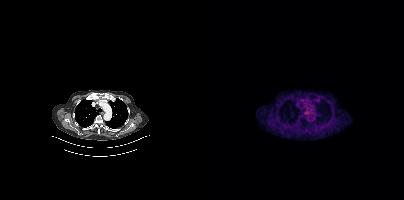
This slice has no annotated PSMA-avid lesion.